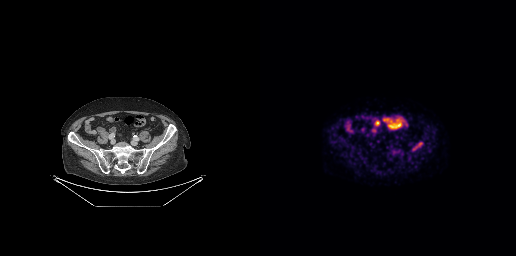
- Two-panel axial: CT | PSMA PET, [18F]PSMA-1007 tracer
Findings: Coordinates are pixels of the whole 516×256 image, on the PET (right) panel. PSMA-avid tumor lesion bounding box (x1, y1, x2, y2): x1=413 y1=142 x2=422 y2=150.